Left: CT. Right: PSMA PET, same axial level, [68Ga]Ga-PSMA-11 tracer. Slice position z = -789 mm. PET matrix 256×256, 2.7 mm in-plane voxel size.
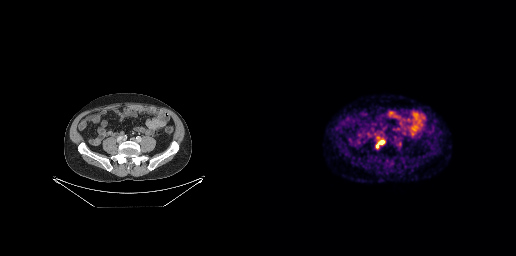
Coordinates are pixels of the whole 516×256 image, on the PET (right) panel. (showing 1 of 2 foci) PSMA-avid tumor lesion bounding box (x1, y1, x2, y2): x1=376 y1=140 x2=384 y2=148.